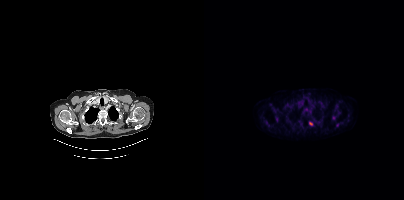
Coordinates are pixels of the whole 404×200 image, on the PET (right) panel. Small PSMA-avid focus (2 to 4 PET voxels across) near (center x, center y): (310, 123).